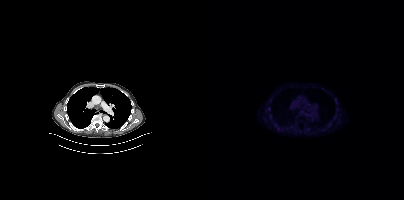
Two-panel axial: CT | PSMA PET, 18F-PSMA tracer. Acquired on Siemens Biograph mCT Flow 20. Slice position z = -498 mm. No tumor lesions annotated on this slice.